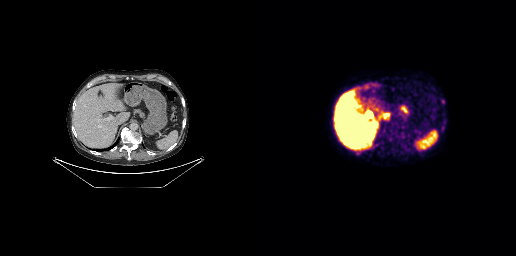
Coordinates are pixels of the whole 516×256 image, on the PET (right) panel. PSMA-avid tumor lesion bounding boxes (x0,y0,x1,y1): [355,150,360,154]; [441,99,444,104].